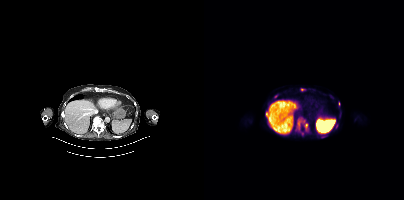
Coordinates are pixels of the whole 404×200 image, on the PET (right) panel. PSMA-avid tumor lesion bounding boxes (x1, y1, x2, y2): x1=295 y1=117 x2=309 y2=135 | x1=300 y1=88 x2=305 y2=91 | x1=274 y1=94 x2=278 y2=98 | x1=321 y1=135 x2=326 y2=138 | x1=266 y1=115 x2=268 y2=120. Small PSMA-avid foci (2 to 4 PET voxels across) near (center x, center y): (337, 125) | (339, 103) | (332, 97).